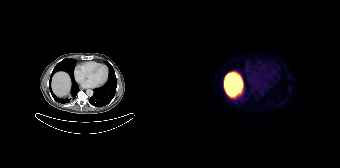
Negative for PSMA-avid disease on this slice.
modality: PSMA PET/CT | tracer: 18F | view: axial